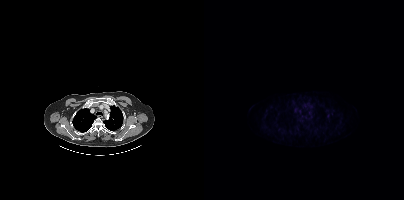
Coordinates are pixels of the whole 404×200 image, on the PET (right) panel. Small PSMA-avid focus (2 to 4 PET voxels across) near (center x, center y): (328, 115). Paired axial CT (left) and PSMA PET (right), [18F]PSMA-1007 tracer. Slice 320 of 423. PET matrix 200×200, 4.1 mm in-plane voxel size.